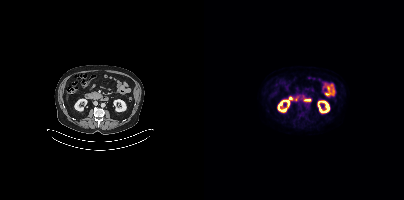
No PSMA-avid tumor lesions on this slice. Paired axial CT (left) and PSMA PET (right), 18F-PSMA tracer. Slice 173 of 389. PET matrix 200×200, 4.1 mm in-plane voxel size.